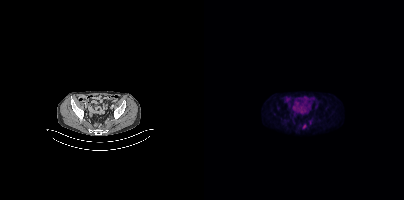
Coordinates are pixels of the whole 404×200 image, on the PET (right) panel. Small PSMA-avid foci (2 to 4 PET voxels across) near (center x, center y): (303, 126); (310, 121).